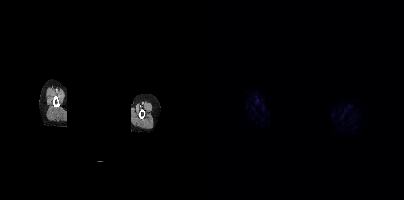
No tumor lesions annotated on this slice. Head region blanked for anonymization (face removed). Left: CT. Right: PSMA PET, same axial level, 68Ga-PSMA tracer. Acquired on Siemens Biograph mCT Flow 20. Slice 384 of 444.